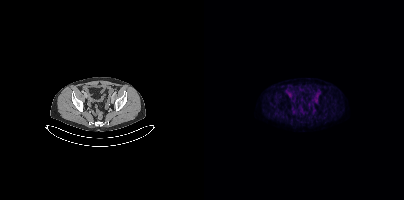
Findings: Negative for PSMA-avid disease on this slice.
- Two-panel axial: CT | PSMA PET, 18F tracer
- acquired on Siemens Biograph mCT Flow 20
- slice position z = -1437 mm
- PET matrix 200×200, 4.1 mm in-plane voxel size